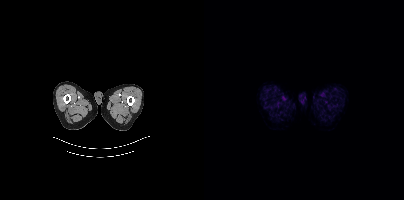
No PSMA-avid tumor lesions on this slice.